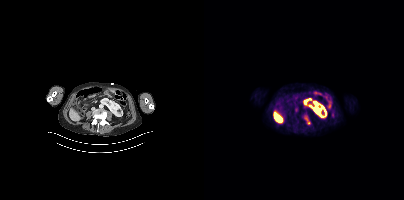
Findings: Coordinates are pixels of the whole 404×200 image, on the PET (right) panel. PSMA-avid tumor lesion bounding box (x1, y1, x2, y2): x1=305 y1=117 x2=310 y2=124.
- Left: CT. Right: PSMA PET, same axial level, 18F-PSMA tracer
- slice 149 of 421